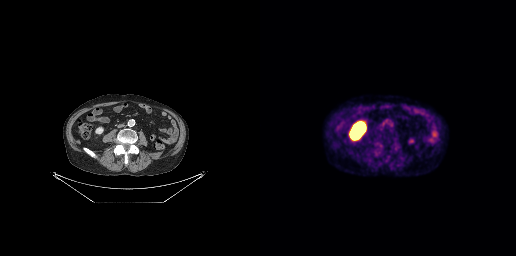
- Two-panel axial: CT | PSMA PET, 18F-PSMA tracer
- acquired on GE Discovery 690
Findings: Coordinates are pixels of the whole 516×256 image, on the PET (right) panel. Small PSMA-avid focus (2 to 4 PET voxels across) near (center x, center y): (383, 123).